Technique: Left: CT. Right: PSMA PET, same axial level, 18F tracer.
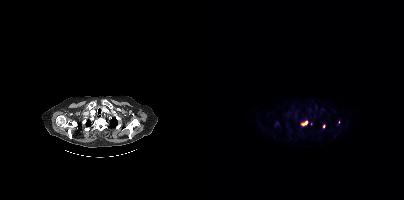
Findings: Coordinates are pixels of the whole 404×200 image, on the PET (right) panel. (showing 3 of 4 foci) PSMA-avid tumor lesion bounding box (x0,y0,x1,y1): [301,119,308,126]. Small PSMA-avid foci (2 to 4 PET voxels across) near (center x, center y): (311, 123); (323, 126).